modality: PSMA PET/CT | tracer: 68Ga | view: axial
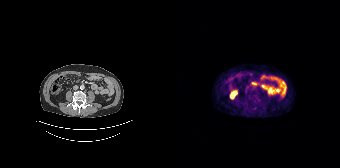
Negative for PSMA-avid disease on this slice.